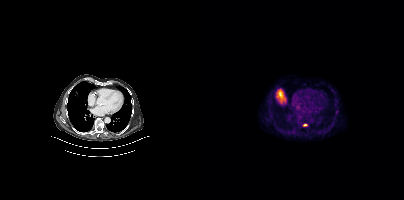
Coordinates are pixels of the whole 404×200 image, on the PET (right) panel. Small PSMA-avid focus (2 to 4 PET voxels across) near (center x, center y): (304, 125).